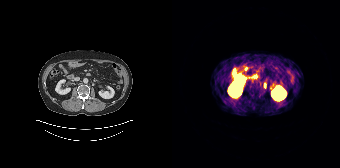
Coordinates are pixels of the whole 340×168 image, on the PET (right) panel. Small PSMA-avid focus (2 to 4 PET voxels across) near (center x, center y): (264, 85).